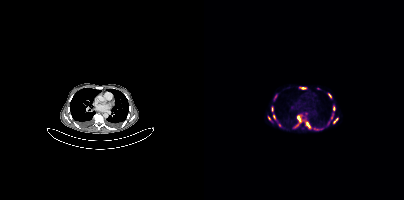
Two-panel axial: CT | PSMA PET, 68Ga-PSMA tracer. Acquired on Siemens Biograph mCT Flow 20. Slice position z = -695 mm.
Coordinates are pixels of the whole 404×200 image, on the PET (right) panel. PSMA-avid tumor lesion bounding boxes (partial; 2 more foci not listed):
| # | x0 | y0 | x1 | y1 |
|---|---|---|---|---|
| 1 | 297 | 115 | 301 | 122 |
| 2 | 306 | 122 | 310 | 128 |
| 3 | 328 | 93 | 331 | 98 |
| 4 | 333 | 118 | 337 | 123 |
| 5 | 333 | 106 | 334 | 110 |
| 6 | 274 | 95 | 276 | 99 |
| 7 | 272 | 107 | 273 | 111 |
Small PSMA-avid foci (2 to 4 PET voxels across) near (center x, center y): (279, 124); (274, 116); (303, 87); (269, 118); (297, 124).